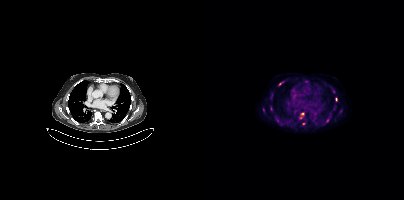
Coordinates are pixels of the whole 404×200 image, on the PET (right) panel. (showing 8 of 10 foci) PSMA-avid tumor lesion bounding box (x0,y0,x1,y1): [300,112,304,118]. Small PSMA-avid foci (2 to 4 PET voxels across) near (center x, center y): (303, 124), (336, 99), (271, 95), (280, 83), (263, 109), (275, 117), (327, 120).